Two-panel axial: CT | PSMA PET, 18F-PSMA tracer. Acquired on Siemens Biograph mCT Flow 20. Slice position z = -563 mm.
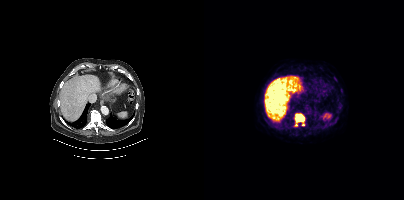
Coordinates are pixels of the whole 404×200 image, on the PET (right) panel. PSMA-avid tumor lesion bounding box (x0,y0,x1,y1): [294,113,304,126]. Small PSMA-avid focus (2 to 4 PET voxels across) near (center x, center y): (335, 78).